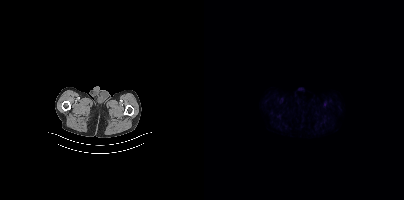
This slice has no annotated PSMA-avid lesion.